modality: PSMA PET/CT | tracer: [18F]PSMA-1007 | view: axial
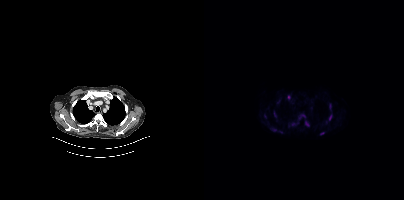
Coordinates are pixels of the whole 404×200 image, on the PET (right) panel. (showing 9 of 11 foci) PSMA-avid tumor lesion bounding boxes (x0, y0)-(x1, y1): (298, 112)-(305, 118) / (329, 114)-(332, 120) / (305, 122)-(309, 126) / (287, 95)-(290, 99) / (329, 104)-(331, 108) / (320, 132)-(324, 134) / (274, 112)-(275, 116). Small PSMA-avid foci (2 to 4 PET voxels across) near (center x, center y): (293, 124) / (275, 129).